Paired axial CT (left) and PSMA PET (right), 18F tracer. Acquired on Siemens Biograph mCT Flow 20. PET matrix 200×200, 4.1 mm in-plane voxel size. Face de-identified by blanking a block of the head.
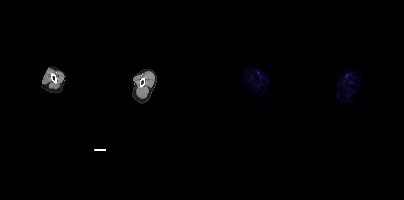
No PSMA-avid tumor lesions on this slice.